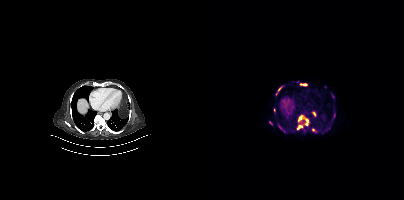
{"image_size":[404,200],"boxes_on":"pet_panel","coord_format":"x0,y0,x1,y1","partial":true,"lesion_bboxes":[[298,115,308,125],[278,124,283,130],[297,125,302,129],[278,87,281,91],[300,84,305,85]],"small_foci_centers":[[274,110],[270,122]],"modality":"PSMA PET/CT","view":"axial","tracer":"68Ga-PSMA"}